- Left: CT. Right: PSMA PET, same axial level, 18F tracer
- acquired on Siemens Biograph mCT Flow 20
- slice 56 of 427
- PET matrix 200×200, 4.1 mm in-plane voxel size
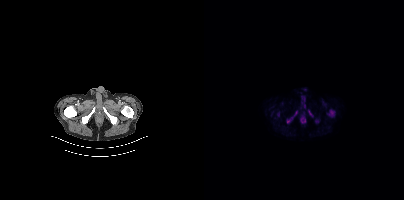
Findings: Coordinates are pixels of the whole 404×200 image, on the PET (right) panel. PSMA-avid tumor lesion bounding boxes (x1, y1, x2, y2): x1=327 y1=109 x2=335 y2=117 / x1=287 y1=111 x2=297 y2=123 / x1=309 y1=112 x2=313 y2=116. Small PSMA-avid foci (2 to 4 PET voxels across) near (center x, center y): (316, 121) / (278, 114).